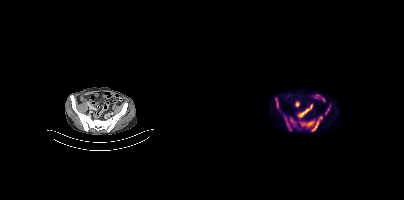
Coordinates are pixels of the whole 404×200 image, on the PET (right) panel. PSMA-avid tumor lesion bounding boxes (x0,y0,x1,y1): [300,115,322,130]; [284,116,291,130]; [275,97,278,108]; [290,117,295,125]; [325,105,330,114]. Paired axial CT (left) and PSMA PET (right), 18F tracer. Acquired on Siemens Biograph mCT Flow 20. PET matrix 200×200, 4.1 mm in-plane voxel size.